- Two-panel axial: CT | PSMA PET, 18F tracer
- acquired on Siemens Biograph mCT Flow 20
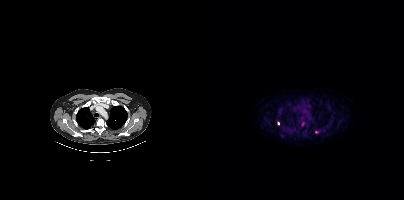
Findings: Coordinates are pixels of the whole 404×200 image, on the PET (right) panel. (showing 2 of 3 foci) PSMA-avid tumor lesion bounding boxes (x0, y0)-(x1, y1): (301, 122)-(304, 126) / (277, 121)-(279, 125).